Technique: Two-panel axial: CT | PSMA PET, 18F-PSMA tracer. acquired on Siemens Biograph mCT Flow 20. PET matrix 200×200, 4.1 mm in-plane voxel size.
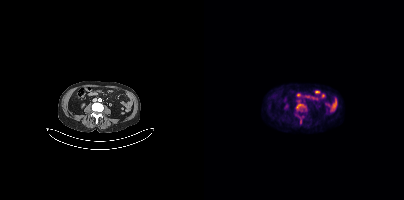
Findings: Coordinates are pixels of the whole 404×200 image, on the PET (right) panel. PSMA-avid tumor lesion bounding box (x0, y0)-(x1, y1): (296, 104)-(305, 109).